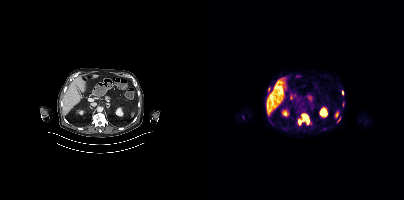
{"modality":"PSMA PET/CT","view":"axial","tracer":"18F-PSMA","image_size":[404,200],"boxes_on":"pet_panel","coord_format":"x0,y0,x1,y1","lesion_bboxes":[[302,114,311,124],[298,119,301,124],[268,87,270,91],[342,91,344,95],[342,102,344,106],[337,118,340,122]]}